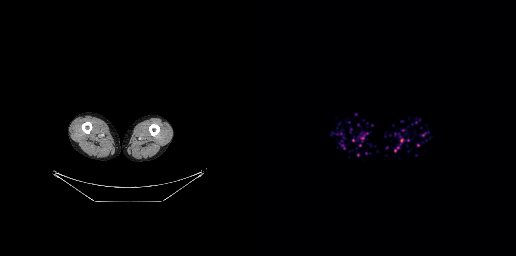
Findings: No PSMA-avid tumor lesions on this slice.
- Paired axial CT (left) and PSMA PET (right), 18F tracer
- slice position z = -972 mm
- PET matrix 256×256, 2.7 mm in-plane voxel size